Left: CT. Right: PSMA PET, same axial level, 18F tracer. Acquired on Siemens Biograph mCT Flow 20. Slice position z = -1252 mm. PET matrix 200×200, 4.1 mm in-plane voxel size.
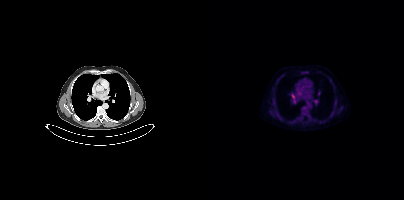
Negative for PSMA-avid disease on this slice.